Technique: Two-panel axial: CT | PSMA PET, 18F tracer. PET matrix 200×200, 4.1 mm in-plane voxel size.
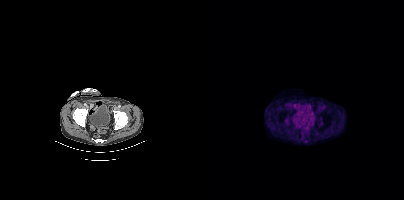
Findings: Only PSMA-avid lesion pieces thinner than 2 PET voxels on this slice (not listed).